Paired axial CT (left) and PSMA PET (right), 18F tracer. Slice position z = -495 mm.
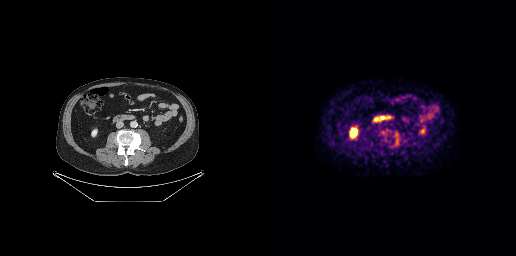
Coordinates are pixels of the whole 516×256 image, on the PET (right) panel. PSMA-avid tumor lesion bounding boxes (x0, y0)-(x1, y1): (394, 134)-(399, 146); (382, 128)-(387, 133).